Two-panel axial: CT | PSMA PET, 18F-PSMA tracer. Acquired on Siemens Biograph mCT Flow 20. Slice 219 of 383. PET matrix 200×200, 4.1 mm in-plane voxel size.
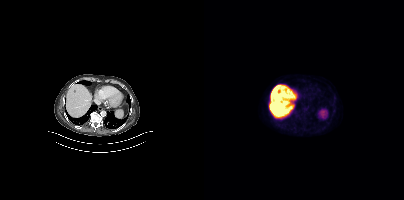
Negative for PSMA-avid disease on this slice.